- Paired axial CT (left) and PSMA PET (right), 18F-PSMA tracer
- acquired on Siemens Biograph mCT Flow 20
- slice 168 of 377
- PET matrix 200×200, 4.1 mm in-plane voxel size
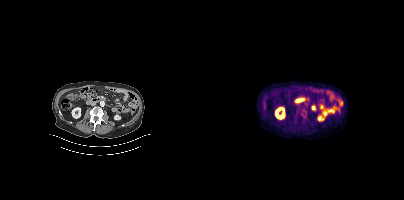
Findings: No tumor lesions annotated on this slice.